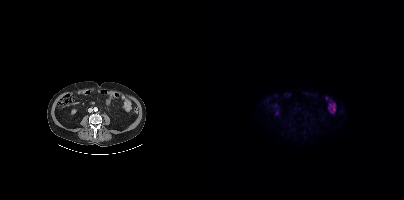
No PSMA-avid tumor lesions on this slice.